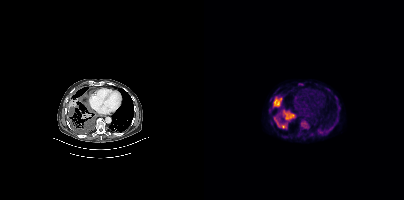
Coordinates are pixels of the whole 404×200 image, on the PET (right) panel. PSMA-avid tumor lesion bounding boxes (x0,y0,x1,y1): [273,97,282,107]; [282,109,294,120]; [300,120,309,128]; [274,117,286,128]. Small PSMA-avid focus (2 to 4 PET voxels across) near (center x, center y): (319, 132).